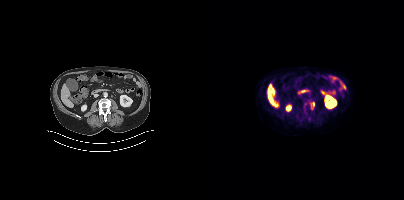
Left: CT. Right: PSMA PET, same axial level, 18F-PSMA tracer. Acquired on Siemens Biograph mCT Flow 20. Coordinates are pixels of the whole 404×200 image, on the PET (right) panel. PSMA-avid tumor lesion bounding box (x0,y0,x1,y1): [311,102,314,108].